- de-identified by setting a box covering the face to black before release
- Left: CT. Right: PSMA PET, same axial level, [18F]PSMA-1007 tracer
- slice position z = -354 mm
- PET matrix 200×200, 4.1 mm in-plane voxel size
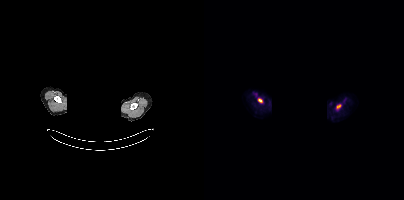
Findings: Coordinates are pixels of the whole 404×200 image, on the PET (right) panel. PSMA-avid tumor lesion bounding boxes (x0, y0)-(x1, y1): (258, 99)-(262, 102) / (336, 105)-(340, 108).